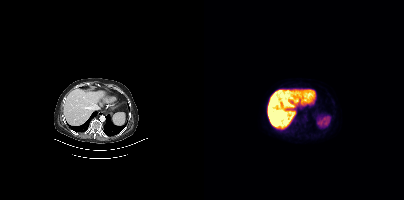
{"modality":"PSMA PET/CT","view":"axial","tracer":"[18F]PSMA-1007","image_size":[404,200],"boxes_on":"pet_panel","coord_format":"x0,y0,x1,y1","psma_avid_lesions":false}